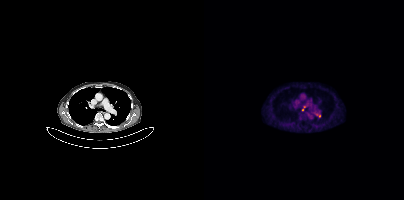
Coordinates are pixels of the whole 404×200 image, on the PET (right) panel. PSMA-avid tumor lesion bounding box (x1, y1, x2, y2): x1=302 y1=106 x2=305 y2=110. Small PSMA-avid focus (2 to 4 PET voxels across) near (center x, center y): (319, 115). Left: CT. Right: PSMA PET, same axial level, 18F tracer. PET matrix 200×200, 4.1 mm in-plane voxel size.